Left: CT. Right: PSMA PET, same axial level, 68Ga tracer. Acquired on Siemens Biograph mCT Flow 20.
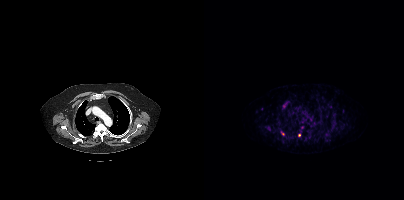
Coordinates are pixels of the whole 404×200 image, on the PET (right) panel. PSMA-avid tumor lesion bounding boxes (partial; 1 more focus not listed):
| # | x0 | y0 | x1 | y1 |
|---|---|---|---|---|
| 1 | 283 | 103 | 286 | 107 |
Small PSMA-avid foci (2 to 4 PET voxels across) near (center x, center y): (299, 134); (282, 133); (302, 127).